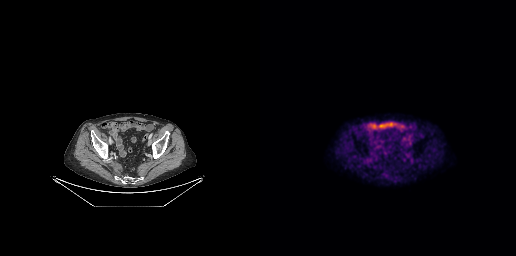
No tumor lesions annotated on this slice.
modality: PSMA PET/CT | tracer: 18F | view: axial | PET matrix: 256×256